Paired axial CT (left) and PSMA PET (right), 18F tracer. Acquired on Siemens Biograph mCT Flow 20.
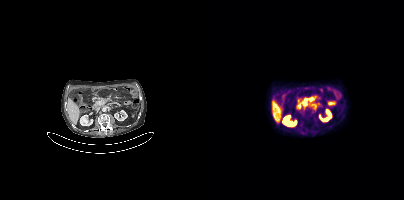
Coordinates are pixels of the whole 404×200 image, on the PET (right) panel. PSMA-avid tumor lesion bounding boxes:
| # | x0 | y0 | x1 | y1 |
|---|---|---|---|---|
| 1 | 302 | 96 | 315 | 105 |
Small PSMA-avid focus (2 to 4 PET voxels across) near (center x, center y): (298, 100).